Left: CT. Right: PSMA PET, same axial level, 18F tracer. Acquired on Siemens Biograph mCT Flow 20. PET matrix 200×200, 4.1 mm in-plane voxel size.
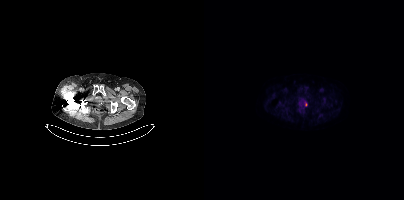
Coordinates are pixels of the whole 404×200 image, on the PET (right) panel. PSMA-avid tumor lesion bounding box (x0, y0)-(x1, y1): (305, 102)-(307, 106).